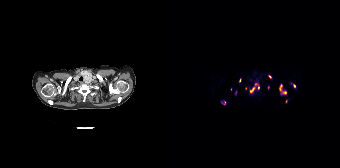
Technique: Left: CT. Right: PSMA PET, same axial level, 18F tracer. acquired on Siemens Biograph 64-4R TruePoint. slice 134 of 165. PET matrix 168×168, 4.1 mm in-plane voxel size.
Findings: Coordinates are pixels of the whole 340×168 image, on the PET (right) panel. (showing 9 of 12 foci) PSMA-avid tumor lesion bounding boxes (x1, y1, x2, y2): x1=249 y1=83 x2=259 y2=93 / x1=279 y1=84 x2=286 y2=94 / x1=221 y1=101 x2=225 y2=104. Small PSMA-avid foci (2 to 4 PET voxels across) near (center x, center y): (269, 76) / (294, 85) / (240, 79) / (268, 87) / (245, 88) / (235, 92).